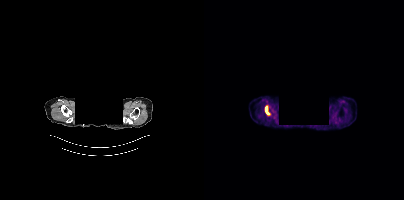
{"modality":"PSMA PET/CT","view":"axial","tracer":"18F","image_size":[404,200],"boxes_on":"pet_panel","coord_format":"x0,y0,x1,y1","de-identification":"face masked with black rectangle","lesion_bboxes":[[265,107,268,113]]}